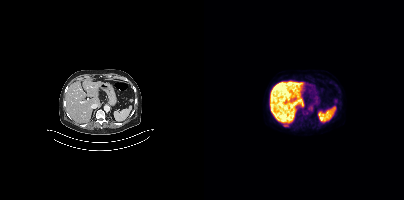
Coordinates are pixels of the whole 404×200 image, on the PET (right) panel. PSMA-avid tumor lesion bounding boxes (x1, y1, x2, y2): x1=303 y1=111 x2=307 y2=114 / x1=283 y1=124 x2=288 y2=126.